- Left: CT. Right: PSMA PET, same axial level, [18F]PSMA-1007 tracer
- slice position z = -1584 mm
- PET matrix 200×200, 4.1 mm in-plane voxel size
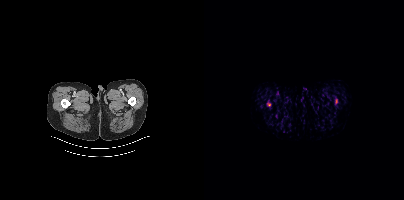
Findings: Coordinates are pixels of the whole 404×200 image, on the PET (right) panel. PSMA-avid tumor lesion bounding boxes (x0,y0,x1,y1): [267,102,270,106] [336,99,337,103].